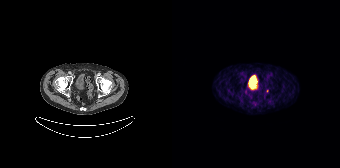
Coordinates are pixels of the whole 340×168 image, on the PET (right) panel. Small PSMA-avid focus (2 to 4 PET voxels across) near (center x, center y): (267, 90).